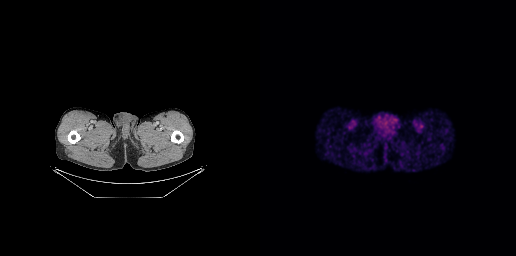
{"modality":"PSMA PET/CT","view":"axial","tracer":"68Ga-PSMA","image_size":[516,256],"boxes_on":"pet_panel","coord_format":"x0,y0,x1,y1","psma_avid_lesions":false}